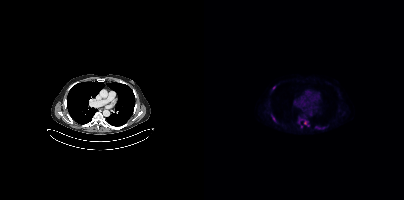
{"modality":"PSMA PET/CT","view":"axial","tracer":"18F","image_size":[404,200],"boxes_on":"pet_panel","coord_format":"x0,y0,x1,y1","partial":true,"lesion_bboxes":[[316,126,327,129],[271,115,275,121],[304,120,307,124]],"small_foci_centers":[[274,87],[301,126]]}